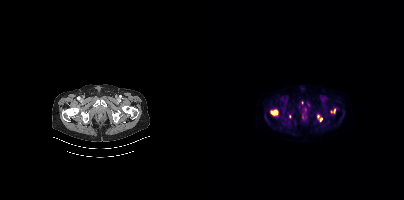
Coordinates are pixels of the whole 404×200 image, on the PET (right) panel. (showing 6 of 8 foci) PSMA-avid tumor lesion bounding boxes (x0, y0)-(x1, y1): (270, 109)-(278, 115); (330, 108)-(335, 113). Small PSMA-avid foci (2 to 4 PET voxels across) near (center x, center y): (289, 115); (321, 119); (318, 116); (308, 104).